Left: CT. Right: PSMA PET, same axial level, 68Ga tracer. Acquired on Siemens Biograph mCT Flow 20. Slice position z = -555 mm. PET matrix 200×200, 4.1 mm in-plane voxel size.
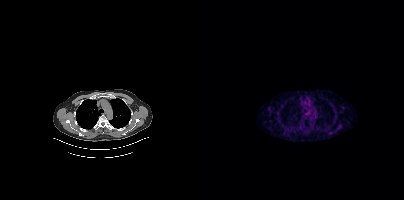
Negative for PSMA-avid disease on this slice.